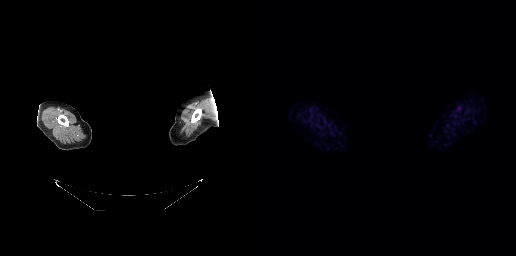
- Paired axial CT (left) and PSMA PET (right), [68Ga]Ga-PSMA-11 tracer
- slice 250 of 263
- PET matrix 256×256, 2.7 mm in-plane voxel size
- the face region was removed for patient privacy by blanking a rectangle over the head
Findings: No PSMA-avid tumor lesions on this slice.